modality: PSMA PET/CT | tracer: 18F | view: axial | PET matrix: 200×200
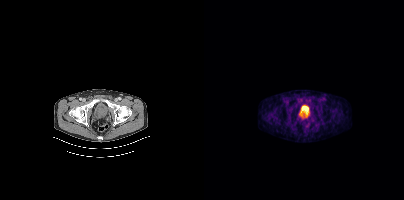
This slice has no annotated PSMA-avid lesion.